modality: PSMA PET/CT | tracer: 18F | view: axial | PET matrix: 200×200
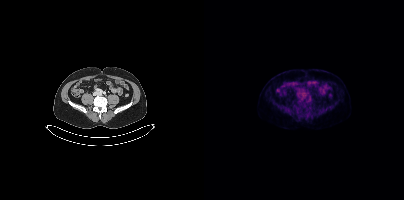
This slice has no annotated PSMA-avid lesion.